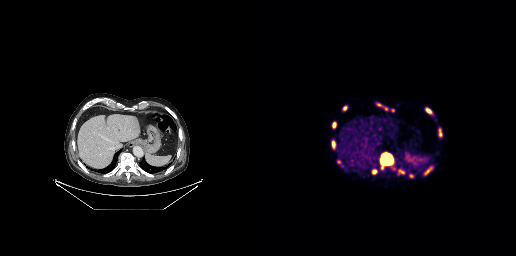
- Two-panel axial: CT | PSMA PET, 68Ga tracer
- acquired on GE Discovery 690
- PET matrix 256×256, 2.7 mm in-plane voxel size
Findings: Coordinates are pixels of the whole 516×256 image, on the PET (right) panel. (showing 12 of 15 foci) PSMA-avid tumor lesion bounding boxes (x0,y0,x1,y1): [380,153,392,170] [398,169,404,174] [376,103,385,108] [332,140,335,148] [332,122,336,128] [426,108,431,113] [438,129,441,135] [372,170,376,174] [337,160,341,163] [425,168,431,174] [343,106,347,110]. Small PSMA-avid focus (2 to 4 PET voxels across) near (center x, center y): (392, 110).